Technique: Two-panel axial: CT | PSMA PET, 18F tracer. acquired on Siemens Biograph mCT Flow 20. slice position z = -1621 mm.
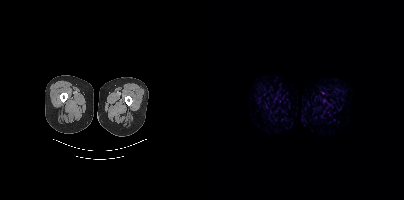
Findings: This slice has no annotated PSMA-avid lesion.